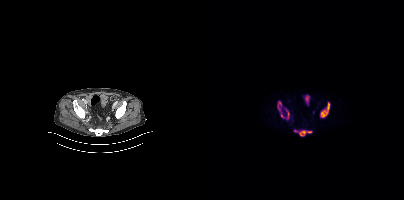
Coordinates are pixels of the whole 404×200 image, on the PET (right) panel. PSMA-avid tumor lesion bounding boxes (x0, y0)-(x1, y1): (320, 102)-(329, 117); (299, 130)-(311, 136); (278, 102)-(281, 111); (286, 110)-(289, 118). Small PSMA-avid foci (2 to 4 PET voxels across) near (center x, center y): (282, 115); (296, 130).